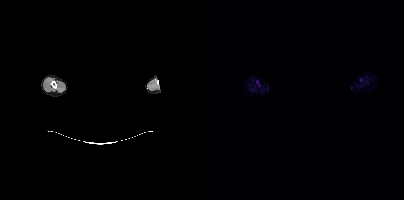
- face de-identified by blanking a block of the head
- Left: CT. Right: PSMA PET, same axial level, 18F-PSMA tracer
Findings: This slice has no annotated PSMA-avid lesion.